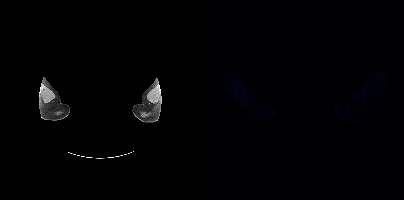
{"modality":"PSMA PET/CT","view":"axial","tracer":"18F-PSMA","image_size":[404,200],"boxes_on":"pet_panel","coord_format":"x0,y0,x1,y1","psma_avid_lesions":false,"redaction":"head region blanked (face removed)"}